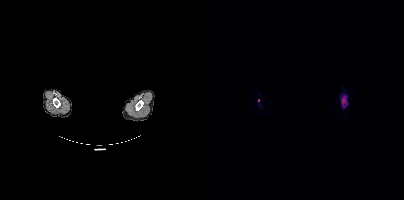
Coordinates are pixels of the whole 404×200 image, on the PET (right) panel. PSMA-avid tumor lesion bounding box (x0,y0,x1,y1): [341,95,347,108]. Small PSMA-avid focus (2 to 4 PET voxels across) near (center x, center y): (258, 100). Left: CT. Right: PSMA PET, same axial level, 18F tracer. PET matrix 200×200, 4.1 mm in-plane voxel size. The head region is masked for de-identification.